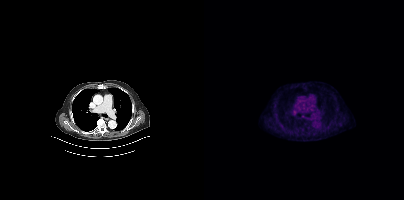
Findings: Only PSMA-avid lesion pieces thinner than 2 PET voxels on this slice (not listed).
Technique: Two-panel axial: CT | PSMA PET, 18F tracer. slice position z = -1004 mm. PET matrix 200×200, 4.1 mm in-plane voxel size.